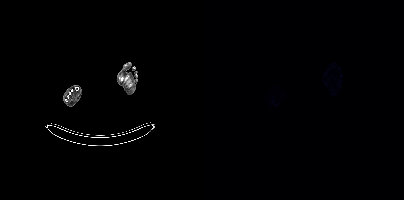
Findings: This slice has no annotated PSMA-avid lesion.
Technique: Paired axial CT (left) and PSMA PET (right), 18F tracer. acquired on Siemens Biograph mCT Flow 20. slice 16 of 963. PET matrix 200×200, 4.1 mm in-plane voxel size.